Technique: Left: CT. Right: PSMA PET, same axial level, 18F-PSMA tracer. PET matrix 200×200, 4.1 mm in-plane voxel size.
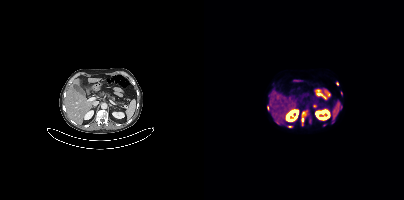
Findings: Coordinates are pixels of the whole 404×200 image, on the PET (right) panel. PSMA-avid tumor lesion bounding box (x0, y0)-(x1, y1): (301, 111)-(306, 121). Small PSMA-avid foci (2 to 4 PET voxels across) near (center x, center y): (267, 107) / (341, 107) / (302, 124) / (324, 125) / (290, 126) / (337, 83) / (341, 93) / (314, 105) / (277, 122) / (332, 122).